modality: PSMA PET/CT | tracer: 18F-PSMA | view: axial
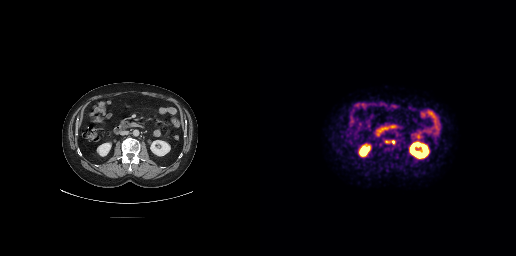
Coordinates are pixels of the whole 516×256 image, on the PET (right) panel. PSMA-avid tumor lesion bounding box (x1, y1, x2, y2): x1=385 y1=140 x2=395 y2=144.